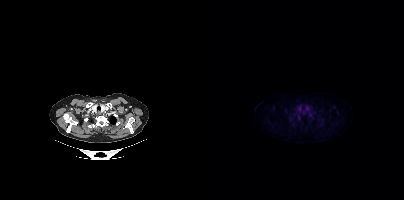
Left: CT. Right: PSMA PET, same axial level, 18F-PSMA tracer. Slice position z = -320 mm. No tumor lesions annotated on this slice.